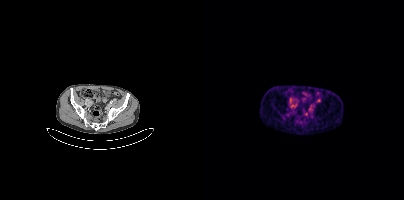
Left: CT. Right: PSMA PET, same axial level, [68Ga]Ga-PSMA-11 tracer. Coordinates are pixels of the whole 404×200 image, on the PET (right) panel. (showing 1 of 2 foci) Small PSMA-avid focus (2 to 4 PET voxels across) near (center x, center y): (318, 100).